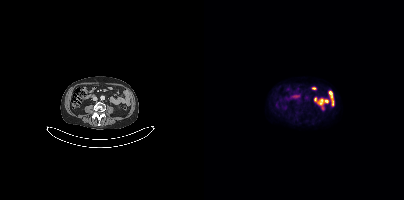
Paired axial CT (left) and PSMA PET (right), [18F]PSMA-1007 tracer. PET matrix 200×200, 4.1 mm in-plane voxel size. No PSMA-avid tumor lesions on this slice.